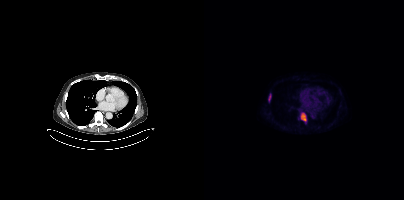
Left: CT. Right: PSMA PET, same axial level, 18F tracer. Slice 278 of 431. PET matrix 200×200, 4.1 mm in-plane voxel size. Coordinates are pixels of the whole 404×200 image, on the PET (right) panel. PSMA-avid tumor lesion bounding boxes (x0,y0,x1,y1): [300,112,306,122] [268,93,271,101].